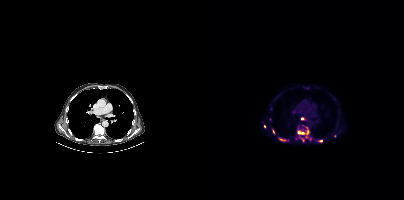
Findings: Coordinates are pixels of the whole 404×200 image, on the PET (right) panel. (showing 9 of 12 foci) PSMA-avid tumor lesion bounding boxes (x0,y0,x1,y1): [298,130,309,134]; [280,139,285,140]. Small PSMA-avid foci (2 to 4 PET voxels across) near (center x, center y): (273, 131); (302, 118); (303, 140); (264, 126); (334, 135); (306, 136); (320, 140).
Technique: Two-panel axial: CT | PSMA PET, 18F-PSMA tracer. PET matrix 200×200, 4.1 mm in-plane voxel size.